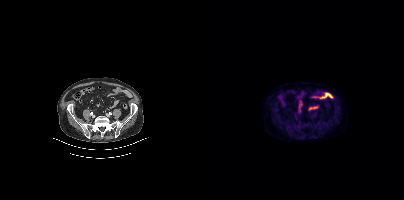
This slice has no annotated PSMA-avid lesion.